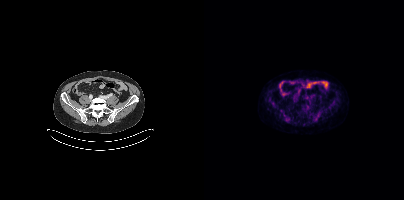
{"modality":"PSMA PET/CT","view":"axial","tracer":"[18F]PSMA-1007","image_size":[404,200],"boxes_on":"pet_panel","coord_format":"x0,y0,x1,y1","psma_avid_lesions":false}